Technique: Paired axial CT (left) and PSMA PET (right), [18F]PSMA-1007 tracer. acquired on Siemens Biograph mCT Flow 20. PET matrix 200×200, 4.1 mm in-plane voxel size.
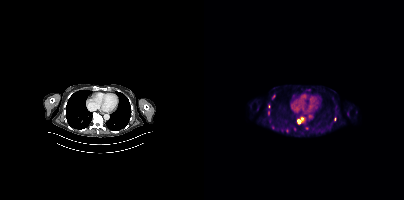
Findings: Coordinates are pixels of the whole 404×200 image, on the PET (right) panel. (showing 4 of 6 foci) PSMA-avid tumor lesion bounding boxes (x0,y0,x1,y1): [298,119,300,123]; [268,111,269,115]. Small PSMA-avid foci (2 to 4 PET voxels across) near (center x, center y): (273, 96); (334, 119).